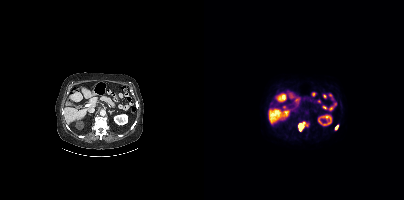
Coordinates are pixels of the whole 404×200 image, on the PET (right) panel. (showing 2 of 3 foci) PSMA-avid tumor lesion bounding boxes (x0, y0)-(x1, y1): (298, 122)-(305, 131); (335, 125)-(338, 129).